Technique: Paired axial CT (left) and PSMA PET (right), 18F-PSMA tracer. acquired on Siemens Biograph mCT Flow 20. PET matrix 200×200, 4.1 mm in-plane voxel size.
Note: Head region blanked for anonymization (face removed).
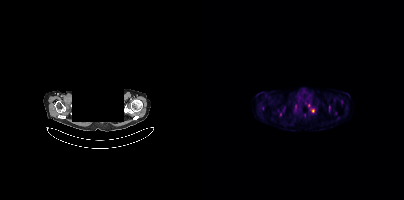
Findings: Coordinates are pixels of the whole 404×200 image, on the PET (right) panel. Small PSMA-avid foci (2 to 4 PET voxels across) near (center x, center y): (312, 110) (308, 105).